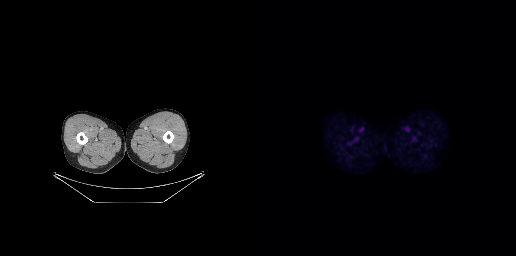
- Two-panel axial: CT | PSMA PET, [18F]PSMA-1007 tracer
- PET matrix 256×256, 2.7 mm in-plane voxel size
Findings: Negative for PSMA-avid disease on this slice.